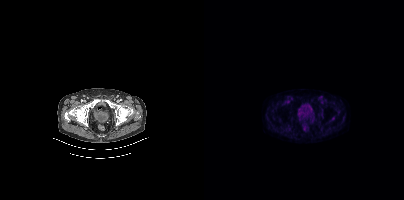
Paired axial CT (left) and PSMA PET (right), 18F tracer. Slice position z = -1484 mm. PET matrix 200×200, 4.1 mm in-plane voxel size. No PSMA-avid tumor lesions on this slice.